Technique: Left: CT. Right: PSMA PET, same axial level, 68Ga-PSMA tracer. acquired on Siemens Biograph 64-4R TruePoint. PET matrix 168×168, 4.1 mm in-plane voxel size.
Note: Any black rectangle over the head is a privacy mask, not anatomy.
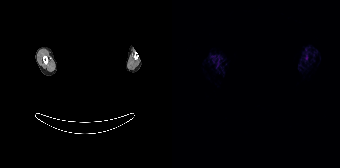
Findings: No tumor lesions annotated on this slice.